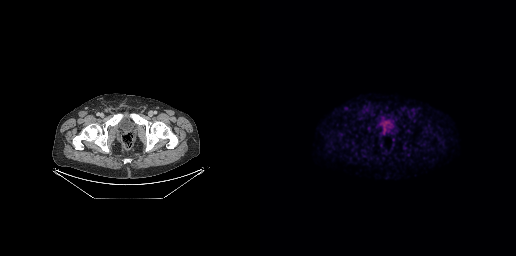
Paired axial CT (left) and PSMA PET (right), 18F-PSMA tracer. Acquired on GE Discovery 690. Slice 91 of 299. PET matrix 256×256, 2.7 mm in-plane voxel size. Coordinates are pixels of the whole 516×256 image, on the PET (right) panel. PSMA-avid tumor lesion bounding box (x0,y0,x1,y1): [384,129,385,133].